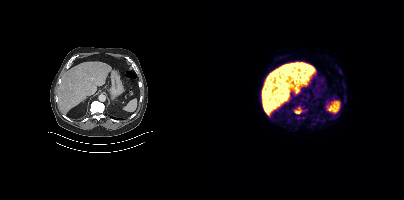
{"modality":"PSMA PET/CT","view":"axial","tracer":"18F-PSMA","image_size":[404,200],"boxes_on":"pet_panel","coord_format":"x0,y0,x1,y1","lesion_bboxes":[[296,107,302,113]]}